modality: PSMA PET/CT | tracer: 68Ga | view: axial
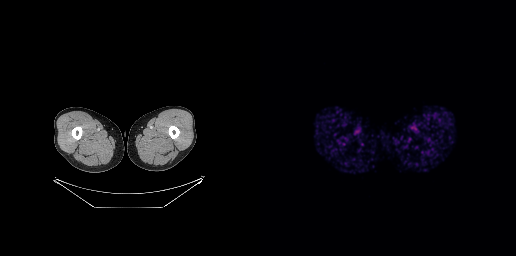
No PSMA-avid tumor lesions on this slice.